Two-panel axial: CT | PSMA PET, [68Ga]Ga-PSMA-11 tracer. Slice position z = -1264 mm.
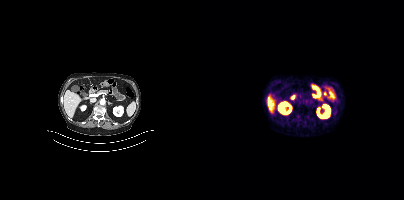
No PSMA-avid tumor lesions on this slice.